- Paired axial CT (left) and PSMA PET (right), 18F tracer
- acquired on Siemens Biograph mCT Flow 20
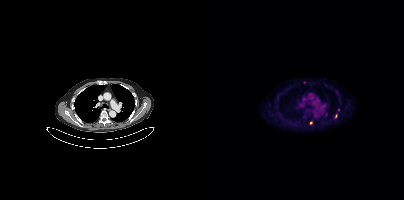
Findings: Coordinates are pixels of the whole 404×200 image, on the PET (right) panel. (showing 2 of 3 foci) Small PSMA-avid foci (2 to 4 PET voxels across) near (center x, center y): (311, 123) / (304, 82).